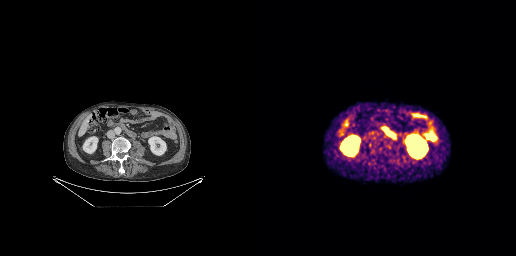
Findings: Negative for PSMA-avid disease on this slice.
Technique: Left: CT. Right: PSMA PET, same axial level, [68Ga]Ga-PSMA-11 tracer. acquired on GE Discovery 690. PET matrix 256×256, 2.7 mm in-plane voxel size.